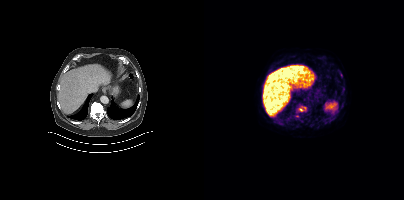
{"modality":"PSMA PET/CT","view":"axial","tracer":"18F","image_size":[404,200],"boxes_on":"pet_panel","coord_format":"x0,y0,x1,y1","lesion_bboxes":[[299,106,306,111]],"small_foci_centers":[[297,116]]}